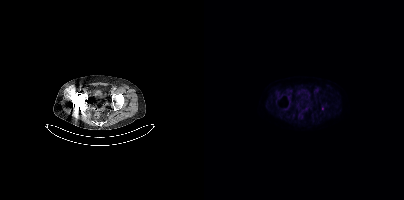
{"modality":"PSMA PET/CT","view":"axial","tracer":"[18F]PSMA-1007","image_size":[404,200],"boxes_on":"pet_panel","coord_format":"x0,y0,x1,y1","psma_avid_lesions":false}